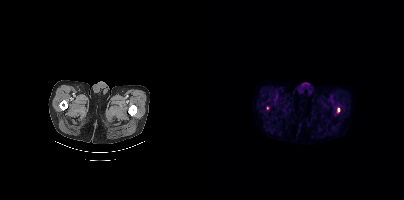
{"image_size":[404,200],"boxes_on":"pet_panel","coord_format":"x0,y0,x1,y1","lesion_bboxes":[[337,108,339,112]],"small_foci_centers":[[267,108]],"modality":"PSMA PET/CT","view":"axial","tracer":"18F"}